- Paired axial CT (left) and PSMA PET (right), 18F tracer
- slice 401 of 466
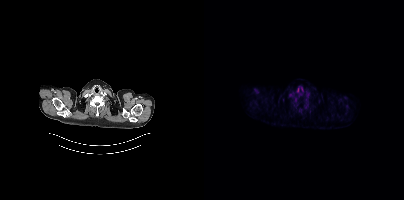
Findings: No tumor lesions annotated on this slice.